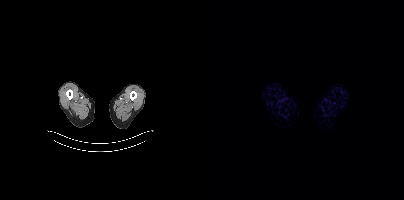
No PSMA-avid tumor lesions on this slice.